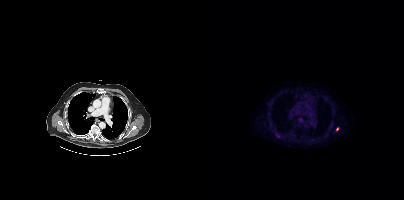
modality: PSMA PET/CT | tracer: [18F]PSMA-1007 | view: axial | PET matrix: 200×200
Coordinates are pixels of the whole 404×200 image, on the PET (right) panel. Small PSMA-avid focus (2 to 4 PET voxels across) near (center x, center y): (337, 129).